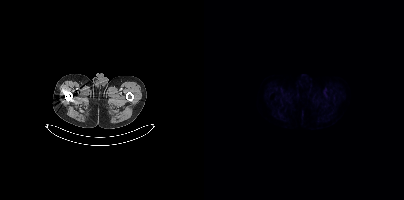
This slice has no annotated PSMA-avid lesion. Paired axial CT (left) and PSMA PET (right), [18F]PSMA-1007 tracer. Acquired on Siemens Biograph mCT Flow 20. PET matrix 200×200, 4.1 mm in-plane voxel size.